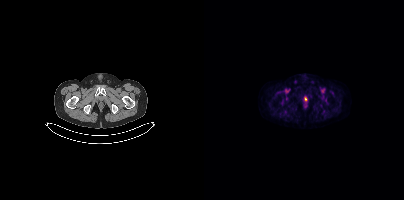
modality: PSMA PET/CT | tracer: 18F | view: axial
Coordinates are pixels of the whole 404×200 image, on the PET (right) panel. Small PSMA-avid focus (2 to 4 PET voxels across) near (center x, center y): (305, 98).